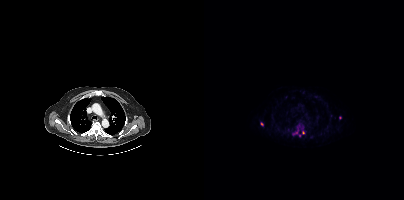
Technique: Two-panel axial: CT | PSMA PET, [18F]PSMA-1007 tracer. acquired on Siemens Biograph mCT Flow 20. PET matrix 200×200, 4.1 mm in-plane voxel size.
Findings: Coordinates are pixels of the whole 404×200 image, on the PET (right) panel. PSMA-avid tumor lesion bounding box (x1, y1, x2, y2): x1=293 y1=130 x2=298 y2=134. Small PSMA-avid foci (2 to 4 PET voxels across) near (center x, center y): (303, 132) | (262, 123) | (340, 117) | (299, 135).